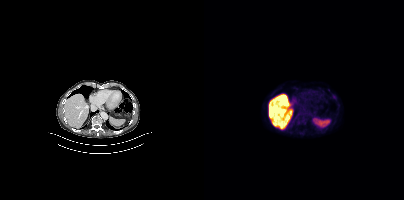
{"modality":"PSMA PET/CT","view":"axial","tracer":"[18F]PSMA-1007","image_size":[404,200],"boxes_on":"pet_panel","coord_format":"x0,y0,x1,y1","psma_avid_lesions":false}